modality: PSMA PET/CT | tracer: 18F | view: axial
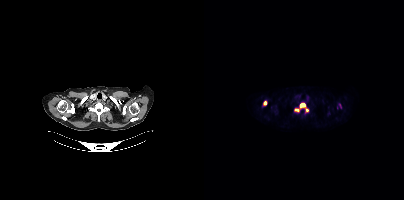
Coordinates are pixels of the whole 404×200 image, on the PET (right) panel. PSMA-avid tumor lesion bounding boxes (x0, y0)-(x1, y1): (294, 102)-(308, 112) / (263, 101)-(267, 105).